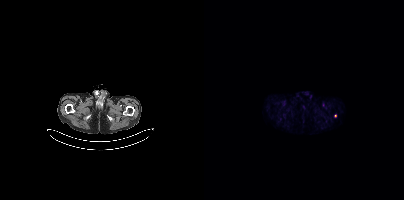
{"modality":"PSMA PET/CT","view":"axial","tracer":"18F-PSMA","image_size":[404,200],"boxes_on":"pet_panel","coord_format":"x0,y0,x1,y1","lesion_bboxes":[],"small_foci_centers":[[335,116]]}